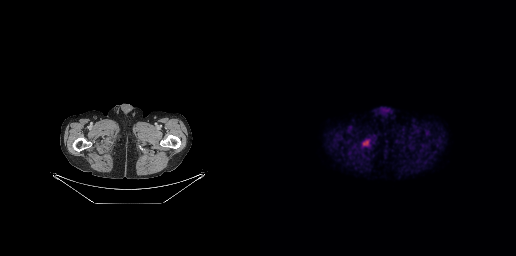
Coordinates are pixels of the whole 516×256 image, on the PET (right) panel. PSMA-avid tumor lesion bounding box (x1, y1, x2, y2): x1=363 y1=140 x2=368 y2=145.